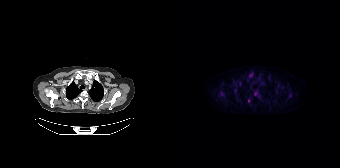
Coordinates are pixels of the whole 340×168 image, on the PET (right) panel. (showing 4 of 5 foci) Small PSMA-avid foci (2 to 4 PET voxels across) near (center x, center y): (240, 83) (278, 85) (248, 100) (221, 94).
modality: PSMA PET/CT | tracer: 18F-PSMA | view: axial